modality: PSMA PET/CT | tracer: 18F-PSMA | view: axial
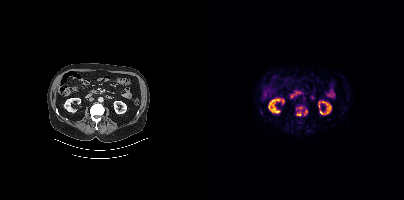
Coordinates are pixels of the whole 404×200 image, on the PET (right) panel. PSMA-avid tumor lesion bounding boxes (x1, y1, x2, y2): x1=296 y1=111 x2=301 y2=115; x1=304 y1=110 x2=307 y2=114. Small PSMA-avid foci (2 to 4 PET voxels across) near (center x, center y): (300, 107); (296, 108).